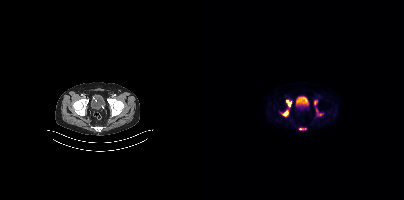
Coordinates are pixels of the whole 404×200 image, on the PET (right) panel. PSMA-avid tumor lesion bounding boxes (x0,y0,x1,y1): [282,110,288,116], [286,100,291,107], [316,108,323,116], [314,100,317,105], [299,128,306,130].